Two-panel axial: CT | PSMA PET, [18F]PSMA-1007 tracer. Slice 80 of 299. PET matrix 256×256, 2.7 mm in-plane voxel size.
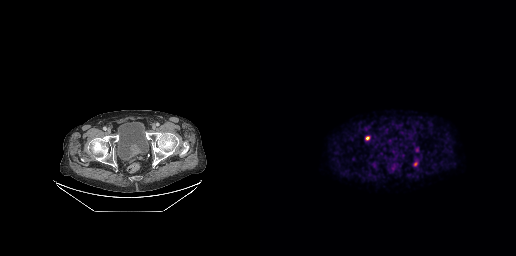
Coordinates are pixels of the whole 516×256 image, on the PET (right) panel. Small PSMA-avid foci (2 to 4 PET voxels across) near (center x, center y): (415, 163) | (367, 138).